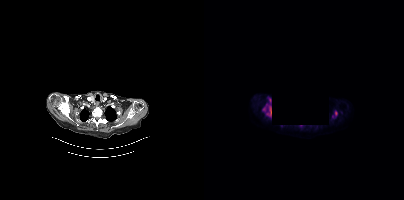
Findings: Coordinates are pixels of the whole 404×200 image, on the PET (right) panel. (showing 2 of 4 foci) PSMA-avid tumor lesion bounding boxes (x0,y0,x1,y1): [263,104,271,118] [335,111,337,115].
Technique: Left: CT. Right: PSMA PET, same axial level, 18F-PSMA tracer. acquired on Siemens Biograph mCT Flow 20.
Note: Privacy masking, with the pixels inside a rectangle set to black.